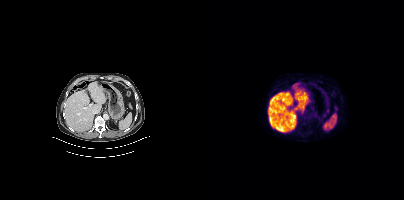
No PSMA-avid tumor lesions on this slice.